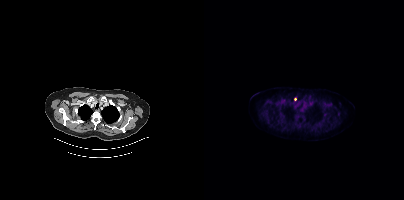
Coordinates are pixels of the whole 404×200 image, on the PET (right) panel. Small PSMA-avid focus (2 to 4 PET voxels across) near (center x, center y): (295, 98).